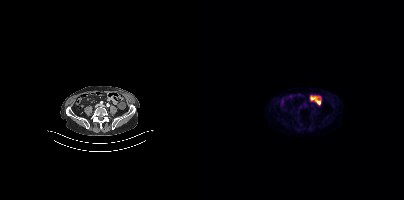
Findings: Negative for PSMA-avid disease on this slice.
- Paired axial CT (left) and PSMA PET (right), 18F tracer
- acquired on Siemens Biograph mCT Flow 20
- PET matrix 200×200, 4.1 mm in-plane voxel size